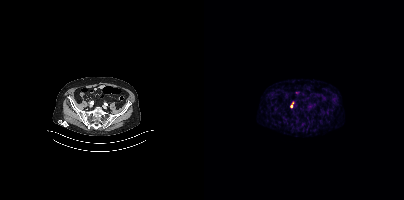
{"modality":"PSMA PET/CT","view":"axial","tracer":"[68Ga]Ga-PSMA-11","image_size":[404,200],"boxes_on":"pet_panel","coord_format":"x0,y0,x1,y1","lesion_bboxes":[],"small_foci_centers":[[291,106]]}